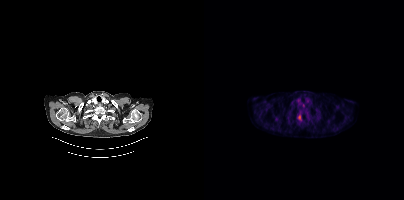
Coordinates are pixels of the whole 404×200 image, on the PET (right) panel. PSMA-avid tumor lesion bounding box (x0, y0)-(x1, y1): (297, 114)-(300, 119).
modality: PSMA PET/CT | tracer: 18F-PSMA | view: axial | PET matrix: 200×200